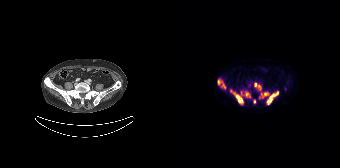
{"modality":"PSMA PET/CT","view":"axial","tracer":"[18F]PSMA-1007","image_size":[340,168],"boxes_on":"pet_panel","coord_format":"x0,y0,x1,y1","partial":true,"lesion_bboxes":[[261,91,278,104],[230,89,243,104],[217,79,225,89],[254,83,261,90],[245,92,250,97]],"small_foci_centers":[[254,101],[241,92]]}